modality: PSMA PET/CT | tracer: [18F]PSMA-1007 | view: axial | PET matrix: 200×200
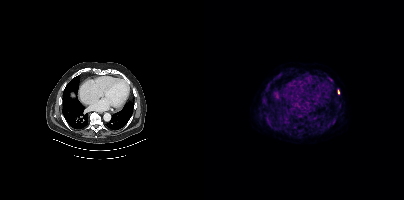
Coordinates are pixels of the whole 404×200 image, on the PET (right) panel. PSMA-avid tumor lesion bounding box (x0,y0,x1,y1): [338,89,339,94].